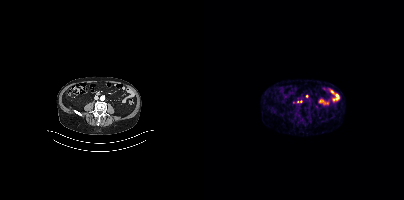
Coordinates are pixels of the whole 404×200 image, on the PET (right) panel. PSMA-avid tumor lesion bounding box (x0,y0,x1,y1): [298,100,302,102]. Small PSMA-avid focus (2 to 4 PET voxels across) near (center x, center y): (306, 96).
modality: PSMA PET/CT | tracer: 68Ga-PSMA | view: axial